modality: PSMA PET/CT | tracer: 18F | view: axial | PET matrix: 200×200
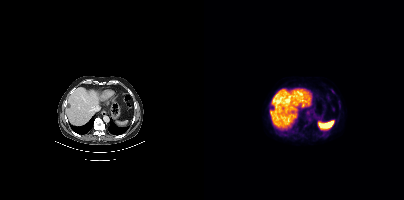
No PSMA-avid tumor lesions on this slice.